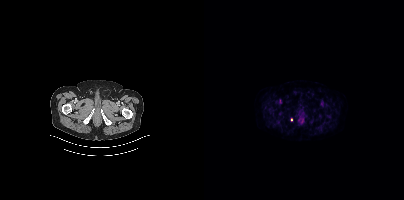
Coordinates are pixels of the whole 404×200 image, on the PET (right) panel. Small PSMA-avid focus (2 to 4 PET voxels across) near (center x, center y): (291, 119).